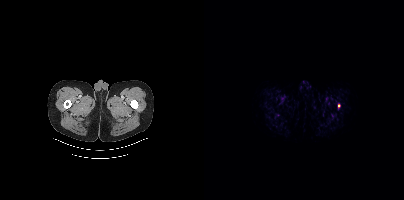
Coordinates are pixels of the whole 404×200 image, on the PET (right) panel. PSMA-avid tumor lesion bounding box (x1, y1, x2, y2): x1=338 y1=103 x2=340 y2=108.